modality: PSMA PET/CT | tracer: 18F | view: axial
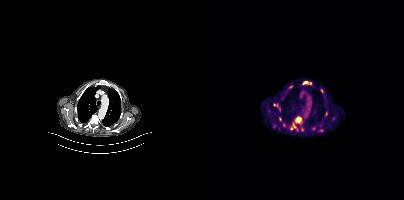
Coordinates are pixels of the whole 404×200 image, on the PET (right) panel. (showing 11 of 12 foci) PSMA-avid tumor lesion bounding boxes (x0, y0)-(x1, y1): (295, 116)-(302, 125) / (273, 103)-(280, 111) / (285, 85)-(291, 94) / (319, 129)-(323, 132) / (283, 123)-(286, 127) / (306, 83)-(311, 84). Small PSMA-avid foci (2 to 4 PET voxels across) near (center x, center y): (280, 118) / (315, 127) / (282, 97) / (268, 110) / (276, 126).